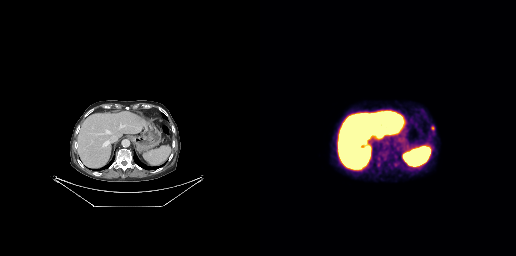
- Left: CT. Right: PSMA PET, same axial level, [18F]PSMA-1007 tracer
Findings: Coordinates are pixels of the whole 516×256 image, on the PET (right) panel. PSMA-avid tumor lesion bounding boxes (x1, y1, x2, y2): x1=381 y1=151 x2=388 y2=159 | x1=431 y1=126 x2=434 y2=130. Small PSMA-avid foci (2 to 4 PET voxels across) near (center x, center y): (387, 110) | (395, 164).